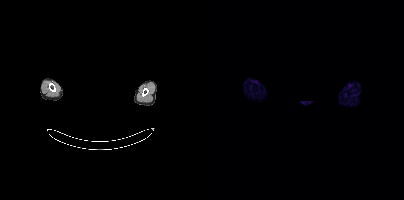
- Two-panel axial: CT | PSMA PET, [68Ga]Ga-PSMA-11 tracer
- acquired on Siemens Biograph mCT Flow 20
- slice 394 of 413
- de-identified by setting a box covering the face to black before release
Findings: No tumor lesions annotated on this slice.